modality: PSMA PET/CT | tracer: 18F-PSMA | view: axial
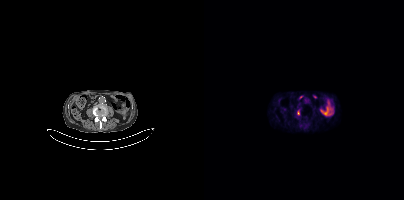
Coordinates are pixels of the whole 404×200 image, on the PET (right) panel. Small PSMA-avid focus (2 to 4 PET voxels across) near (center x, center y): (298, 112).